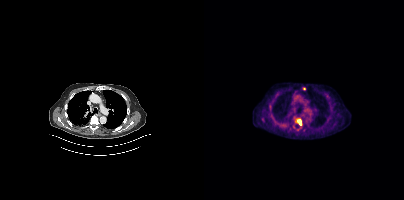
{"modality":"PSMA PET/CT","view":"axial","tracer":"18F-PSMA","image_size":[404,200],"boxes_on":"pet_panel","coord_format":"x0,y0,x1,y1","lesion_bboxes":[[297,119,301,125]],"small_foci_centers":[[304,88]]}